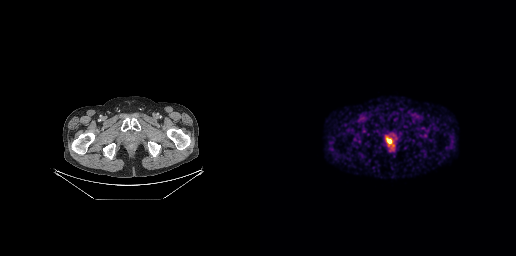
Paired axial CT (left) and PSMA PET (right), [68Ga]Ga-PSMA-11 tracer. Acquired on GE Discovery 690. Slice position z = -907 mm.
Coordinates are pixels of the whole 516×256 image, on the PET (right) panel. PSMA-avid tumor lesion bounding boxes:
| # | x0 | y0 | x1 | y1 |
|---|---|---|---|---|
| 1 | 386 | 138 | 391 | 143 |